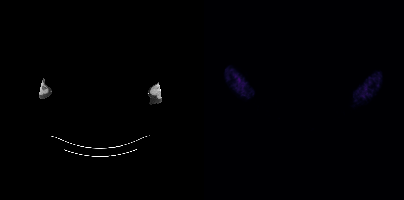
{"modality":"PSMA PET/CT","view":"axial","tracer":"[68Ga]Ga-PSMA-11","image_size":[404,200],"boxes_on":"pet_panel","coord_format":"x0,y0,x1,y1","psma_avid_lesions":false,"deidentification":"facial region redacted"}